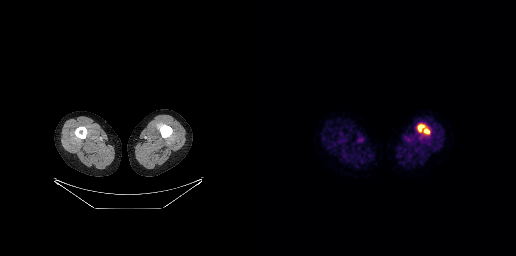
Two-panel axial: CT | PSMA PET, [18F]PSMA-1007 tracer. Coordinates are pixels of the whole 516×256 image, on the PET (right) panel. PSMA-avid tumor lesion bounding box (x0, y0)-(x1, y1): (418, 124)-(429, 133).